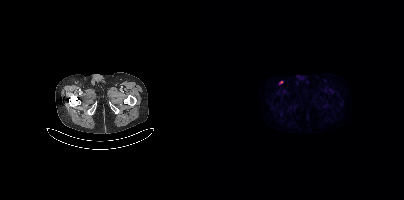
Left: CT. Right: PSMA PET, same axial level, [18F]PSMA-1007 tracer. Acquired on Siemens Biograph mCT Flow 20. Slice 36 of 395. PET matrix 200×200, 4.1 mm in-plane voxel size. Coordinates are pixels of the whole 404×200 image, on the PET (right) panel. Small PSMA-avid focus (2 to 4 PET voxels across) near (center x, center y): (281, 82).